- Paired axial CT (left) and PSMA PET (right), 68Ga tracer
- acquired on Siemens Biograph mCT Flow 20
- slice position z = 867 mm
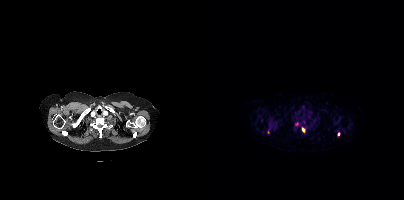
Findings: Coordinates are pixels of the whole 404×200 image, on the PET (right) panel. (showing 2 of 4 foci) PSMA-avid tumor lesion bounding box (x0, y0)-(x1, y1): (302, 127)-(304, 132). Small PSMA-avid focus (2 to 4 PET voxels across) near (center x, center y): (338, 133).